- Paired axial CT (left) and PSMA PET (right), 18F tracer
- slice 314 of 435
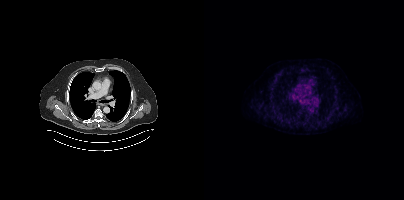
Findings: Coordinates are pixels of the whole 404×200 image, on the PET (right) panel. PSMA-avid tumor lesion bounding box (x0, y0)-(x1, y1): (330, 110)-(334, 113).